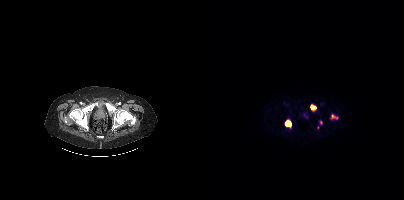
Coordinates are pixels of the whole 404×200 image, on the PET (right) panel. (showing 4 of 5 foci) PSMA-avid tumor lesion bounding boxes (x1, y1, x2, y2): x1=285 y1=120 x2=291 y2=126 / x1=310 y1=105 x2=316 y2=111 / x1=332 y1=114 x2=337 y2=118. Small PSMA-avid focus (2 to 4 PET voxels across) near (center x, center y): (320, 122).